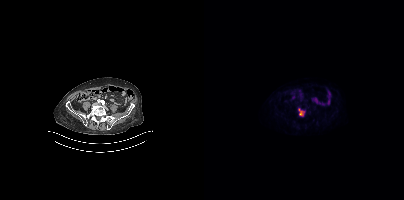
modality: PSMA PET/CT | tracer: 18F-PSMA | view: axial
Coordinates are pixels of the whole 404×200 image, on the PET (right) panel. PSMA-avid tumor lesion bounding box (x0,y0,x1,y1): [298,108,305,116].